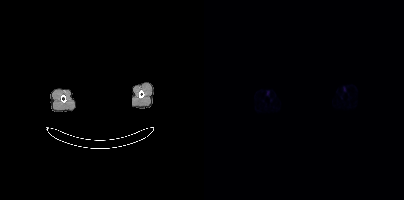
Head region blanked for anonymization (face removed). Two-panel axial: CT | PSMA PET, 68Ga tracer. PET matrix 200×200, 4.1 mm in-plane voxel size. Negative for PSMA-avid disease on this slice.